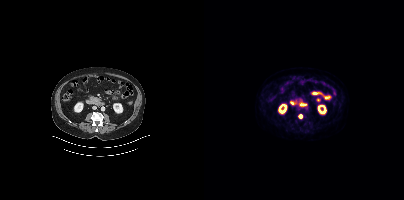
{"modality":"PSMA PET/CT","view":"axial","tracer":"18F","image_size":[404,200],"boxes_on":"pet_panel","coord_format":"x0,y0,x1,y1","lesion_bboxes":[],"small_foci_centers":[[300,116]]}